Left: CT. Right: PSMA PET, same axial level, [18F]PSMA-1007 tracer. Slice 316 of 454.
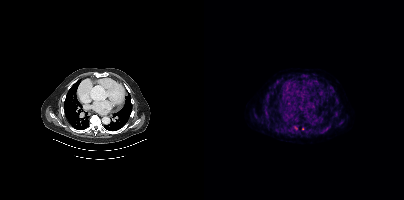
Coordinates are pixels of the whole 404×200 image, on the PET (right) panel. Small PSMA-avid foci (2 to 4 PET voxels across) near (center x, center y): (296, 127) / (302, 128).